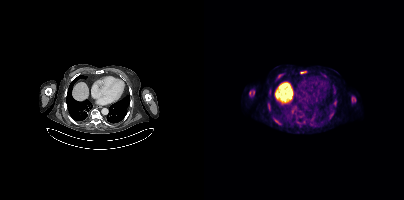
Coordinates are pixels of the whole 404×200 image, on the PET (right) panel. (showing 7 of 8 foci) PSMA-avid tumor lesion bounding boxes (x1, y1, x2, y2): x1=249 y1=90 x2=254 y2=95 / x1=352 y1=97 x2=355 y2=102 / x1=274 y1=119 x2=280 y2=124 / x1=268 y1=104 x2=270 y2=110 / x1=278 y1=74 x2=282 y2=76 / x1=300 y1=71 x2=305 y2=73. Small PSMA-avid focus (2 to 4 PET voxels across) near (center x, center y): (329, 117).